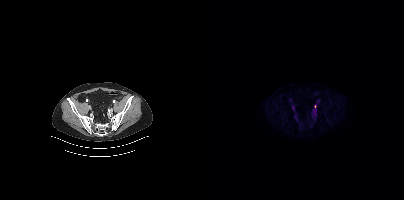
{"modality":"PSMA PET/CT","view":"axial","tracer":"[18F]PSMA-1007","image_size":[404,200],"boxes_on":"pet_panel","coord_format":"x0,y0,x1,y1","lesion_bboxes":[],"small_foci_centers":[[314,106]]}